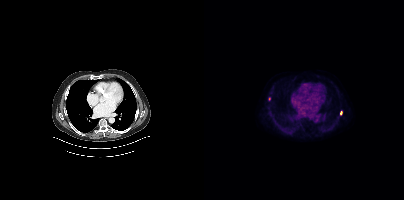
{"image_size":[404,200],"boxes_on":"pet_panel","coord_format":"x0,y0,x1,y1","partial":true,"lesion_bboxes":[],"small_foci_centers":[[341,112]],"modality":"PSMA PET/CT","view":"axial","tracer":"18F-PSMA"}